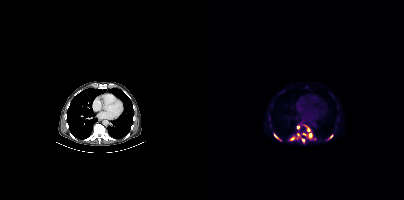
Left: CT. Right: PSMA PET, same axial level, 18F-PSMA tracer. Acquired on Siemens Biograph mCT Flow 20. PET matrix 200×200, 4.1 mm in-plane voxel size. Coordinates are pixels of the whole 404×200 image, on the PET (right) panel. (showing 8 of 10 foci) PSMA-avid tumor lesion bounding boxes (x0,y0,x1,y1): [290,134,301,140] [304,133,311,136] [304,125,309,131] [328,134,333,139] [274,134,278,138]. Small PSMA-avid foci (2 to 4 PET voxels across) near (center x, center y): (298, 126) (303, 140) (314, 139).